Technique: Paired axial CT (left) and PSMA PET (right), 18F tracer. slice position z = -226 mm.
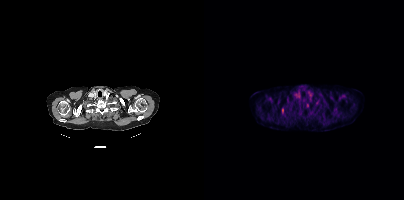
Findings: Coordinates are pixels of the whole 404×200 image, on the PET (right) panel. Small PSMA-avid focus (2 to 4 PET voxels across) near (center x, center y): (282, 110).